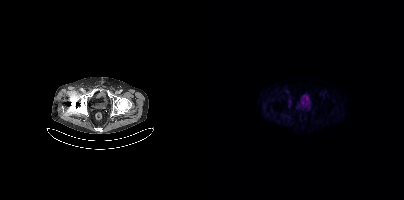
Left: CT. Right: PSMA PET, same axial level, 18F-PSMA tracer. Acquired on Siemens Biograph mCT Flow 20. Slice 71 of 431. PET matrix 200×200, 4.1 mm in-plane voxel size. Negative for PSMA-avid disease on this slice.